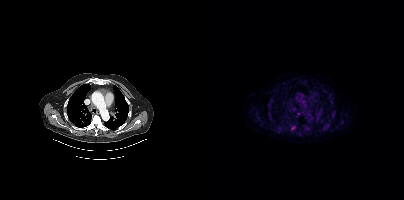
Coordinates are pixels of the whole 404×200 image, on the PET (right) panel. Small PSMA-avid focus (2 to 4 PET voxels across) near (center x, center y): (293, 128). Left: CT. Right: PSMA PET, same axial level, [18F]PSMA-1007 tracer. Acquired on Siemens Biograph mCT Flow 20. Slice 344 of 454. PET matrix 200×200, 4.1 mm in-plane voxel size.